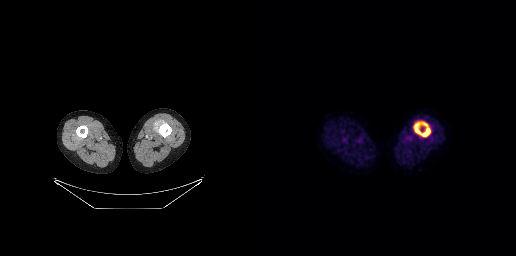
Findings: Coordinates are pixels of the whole 516×256 image, on the PET (right) panel. PSMA-avid tumor lesion bounding box (x0, y0)-(x1, y1): (414, 122)-(430, 136).
Technique: Left: CT. Right: PSMA PET, same axial level, 18F tracer. slice position z = -1180 mm.